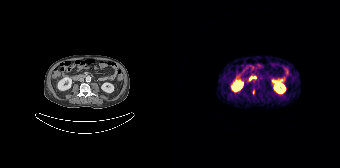
Coordinates are pixels of the whole 340×168 image, on the PET (right) panel. Small PSMA-avid focus (2 to 4 PET voxels across) near (center x, center y): (253, 91). Left: CT. Right: PSMA PET, same axial level, 68Ga-PSMA tracer. Acquired on Siemens Biograph 64-4R TruePoint.